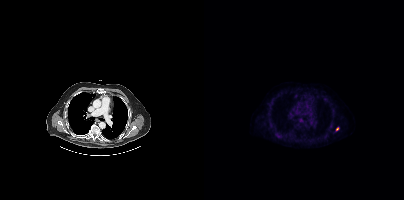
{"modality":"PSMA PET/CT","view":"axial","tracer":"18F-PSMA","image_size":[404,200],"boxes_on":"pet_panel","coord_format":"x0,y0,x1,y1","lesion_bboxes":[],"small_foci_centers":[[337,128]]}